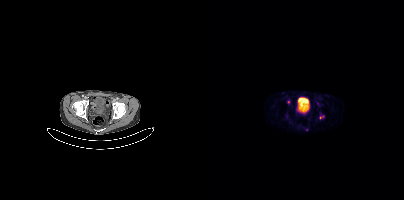
Coordinates are pixels of the whole 404×200 image, on the PET (right) panel. Small PSMA-avid foci (2 to 4 PET voxels across) near (center x, center y): (321, 117) / (288, 101).